modality: PSMA PET/CT | tracer: 18F | view: axial
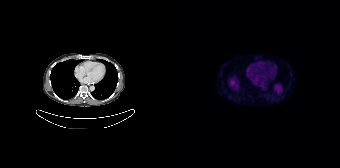
No PSMA-avid tumor lesions on this slice.